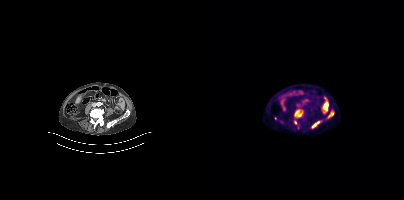
Paired axial CT (left) and PSMA PET (right), 18F tracer. Acquired on Siemens Biograph mCT Flow 20. Slice 123 of 367. PET matrix 200×200, 4.1 mm in-plane voxel size.
Coordinates are pixels of the whole 404×200 image, on the PET (right) panel. PSMA-avid tumor lesion bounding boxes (partial; 1 more focus not listed):
| # | x0 | y0 | x1 | y1 |
|---|---|---|---|---|
| 1 | 294 | 109 | 303 | 118 |
| 2 | 294 | 120 | 297 | 124 |